Two-panel axial: CT | PSMA PET, 18F-PSMA tracer. Acquired on Siemens Biograph mCT Flow 20. Slice position z = -945 mm.
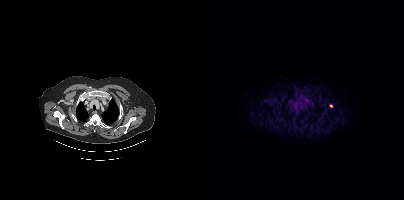
Coordinates are pixels of the whole 404×200 image, on the PET (right) panel. Small PSMA-avid focus (2 to 4 PET voxels across) near (center x, center y): (331, 105).